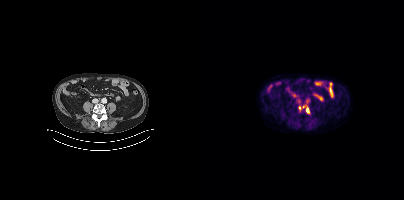
Left: CT. Right: PSMA PET, same axial level, [18F]PSMA-1007 tracer. Acquired on Siemens Biograph mCT Flow 20. PET matrix 200×200, 4.1 mm in-plane voxel size.
Coordinates are pixels of the whole 404×200 image, on the PET (right) panel. PSMA-avid tumor lesion bounding boxes (partial; 1 more focus not listed):
| # | x0 | y0 | x1 | y1 |
|---|---|---|---|---|
| 1 | 298 | 105 | 309 | 113 |